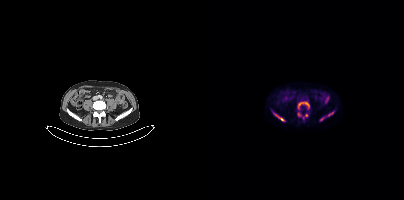
Coordinates are pixels of the whole 404×200 image, on the PET (right) panel. (showing 6 of 7 foci) PSMA-avid tumor lesion bounding boxes (x0, y0)-(x1, y1): (298, 101)-(309, 109) | (273, 112)-(284, 121) | (328, 112)-(333, 116). Small PSMA-avid foci (2 to 4 PET voxels across) near (center x, center y): (299, 114) | (306, 115) | (321, 119).